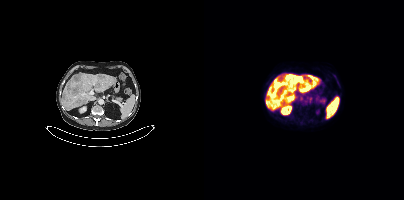
Coordinates are pixels of the whole 404×200 image, on the PET (right) panel. PSMA-avid tumor lesion bounding boxes (x0,y0,x1,y1): [273,83,280,88]; [300,83,306,89]; [296,76,302,81]. Small PSMA-avid foci (2 to 4 PET voxels across) near (center x, center y): (301, 98); (310, 98).